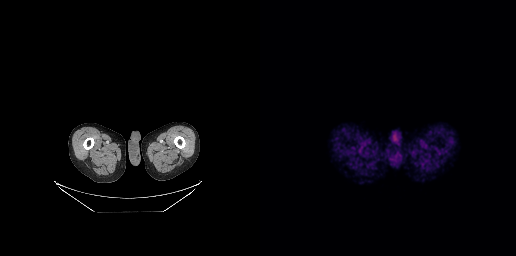
No tumor lesions annotated on this slice.